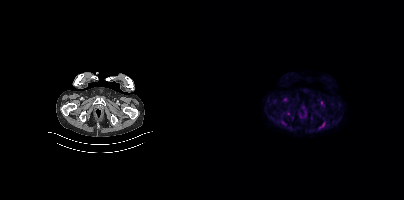
Technique: Left: CT. Right: PSMA PET, same axial level, 18F-PSMA tracer. acquired on Siemens Biograph mCT Flow 20. slice 50 of 421.
Findings: Only PSMA-avid lesion pieces thinner than 2 PET voxels on this slice (not listed).